Technique: Left: CT. Right: PSMA PET, same axial level, [68Ga]Ga-PSMA-11 tracer. slice 55 of 195.
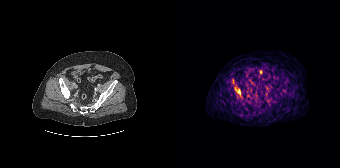
Findings: Coordinates are pixels of the whole 340×168 image, on the PET (right) panel. (showing 1 of 3 foci) PSMA-avid tumor lesion bounding box (x0, y0)-(x1, y1): (235, 87)-(240, 95).